modality: PSMA PET/CT | tracer: 18F | view: axial
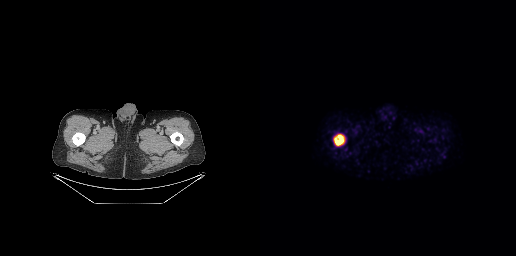
Coordinates are pixels of the whole 516×256 image, on the PET (right) panel. PSMA-avid tumor lesion bounding box (x0, y0)-(x1, y1): (334, 134)-(344, 145).